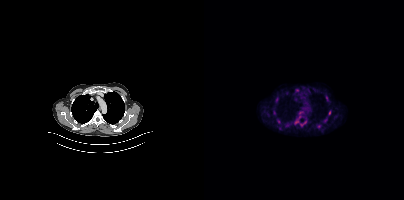
modality: PSMA PET/CT | tracer: 18F-PSMA | view: axial | PET matrix: 200×200
Coordinates are pixels of the whole 404×200 image, on the PET (right) panel. PSMA-avid tumor lesion bounding boxes (x1, y1, x2, y2): x1=328 y1=110 x2=331 y2=115 / x1=323 y1=118 x2=327 y2=122 / x1=317 y1=125 x2=321 y2=128. Small PSMA-avid foci (2 to 4 PET voxels across) near (center x, center y): (278, 121) / (327, 99) / (274, 112).